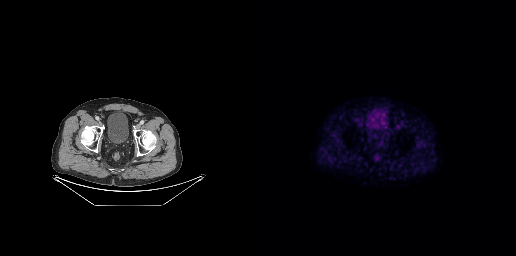
{"modality":"PSMA PET/CT","view":"axial","tracer":"18F","image_size":[516,256],"boxes_on":"pet_panel","coord_format":"x0,y0,x1,y1","psma_avid_lesions":false}